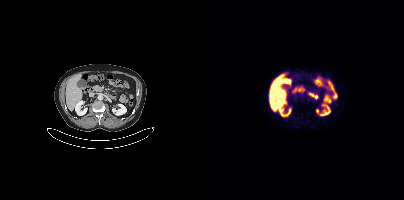
This slice has no annotated PSMA-avid lesion.